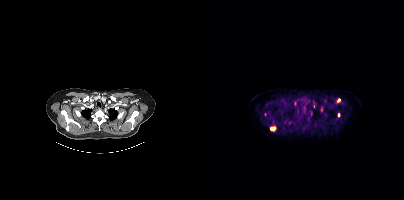
- Two-panel axial: CT | PSMA PET, 18F tracer
- acquired on Siemens Biograph mCT Flow 20
- slice 365 of 448
Findings: Coordinates are pixels of the whole 404×200 image, on the PET (right) panel. (showing 7 of 11 foci) PSMA-avid tumor lesion bounding box (x0,y0,x1,y1): [270,126,275,130]. Small PSMA-avid foci (2 to 4 PET voxels across) near (center x, center y): (311, 114) (339, 100) (338, 115) (289, 123) (313, 106) (321, 110).